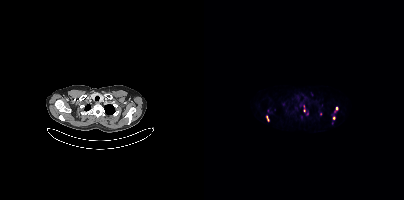
Coordinates are pixels of the whole 404×200 image, on the PET (right) panel. (showing 6 of 8 foci) PSMA-avid tumor lesion bounding box (x0, y0)-(x1, y1): (267, 116)-(268, 120). Small PSMA-avid foci (2 to 4 PET voxels across) near (center x, center y): (336, 108) | (304, 111) | (307, 113) | (320, 113) | (333, 117).